Technique: Two-panel axial: CT | PSMA PET, 18F-PSMA tracer. acquired on Siemens Biograph mCT Flow 20.
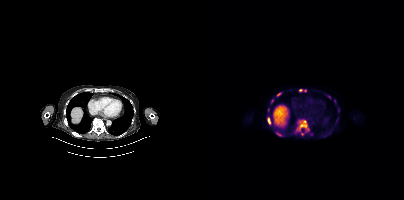
Findings: Coordinates are pixels of the whole 404×200 image, on the PET (right) panel. (showing 9 of 11 foci) PSMA-avid tumor lesion bounding boxes (x0,y0,x1,y1): [295,120,309,135], [276,132,282,136], [267,118,270,124], [277,92,281,96]. Small PSMA-avid foci (2 to 4 PET voxels across) near (center x, center y): (328, 96), (300, 90), (272, 100), (268, 109), (334, 101).